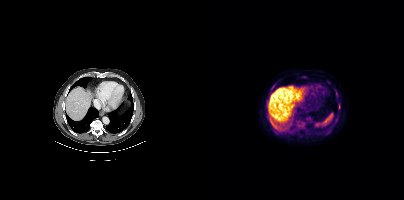
Coordinates are pixels of the whole 404×200 image, on the PET (right) panel. (showing 3 of 4 foci) PSMA-avid tumor lesion bounding box (x0, y0)-(x1, y1): (339, 104)-(340, 109). Small PSMA-avid foci (2 to 4 PET voxels across) near (center x, center y): (304, 77) | (328, 82).